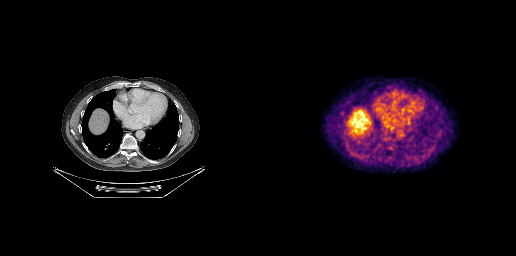
No PSMA-avid tumor lesions on this slice.